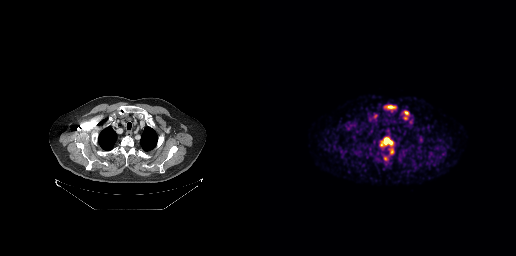
Coordinates are pixels of the whole 516×256 image, on the PET (right) panel. PSMA-avid tumor lesion bounding boxes (x1, y1, x2, y2): x1=380 y1=136 x2=393 y2=154 / x1=385 y1=105 x2=396 y2=109 / x1=404 y1=111 x2=408 y2=115. Small PSMA-avid foci (2 to 4 PET voxels across) near (center x, center y): (385, 158) / (405, 118) / (375, 115).